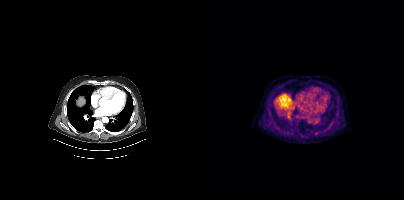
Paired axial CT (left) and PSMA PET (right), 18F tracer. Slice position z = -1040 mm. PET matrix 200×200, 4.1 mm in-plane voxel size. Coordinates are pixels of the whole 404×200 image, on the PET (right) panel. Small PSMA-avid focus (2 to 4 PET voxels across) near (center x, center y): (316, 133).